- Paired axial CT (left) and PSMA PET (right), 68Ga tracer
- acquired on Siemens Biograph 64-4R TruePoint
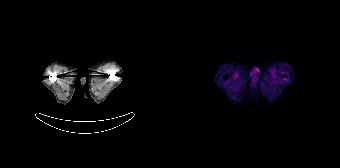
Findings: No PSMA-avid tumor lesions on this slice.